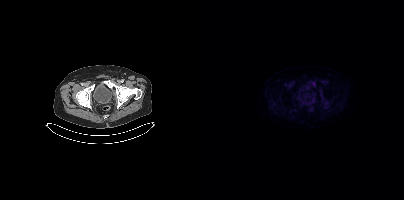
{"modality":"PSMA PET/CT","view":"axial","tracer":"18F","image_size":[404,200],"boxes_on":"pet_panel","coord_format":"x0,y0,x1,y1","psma_avid_lesions":false}